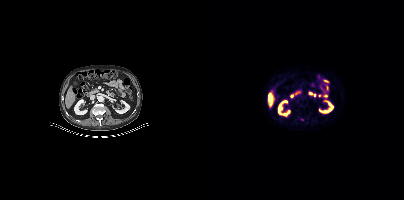
{"image_size":[404,200],"boxes_on":"pet_panel","coord_format":"x0,y0,x1,y1","lesion_bboxes":[],"small_foci_centers":[[301,119]],"modality":"PSMA PET/CT","view":"axial","tracer":"18F"}